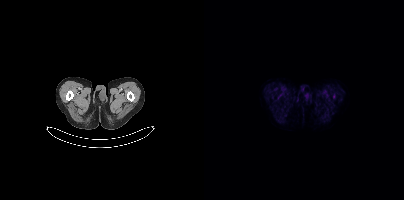
Two-panel axial: CT | PSMA PET, 18F-PSMA tracer. Negative for PSMA-avid disease on this slice.